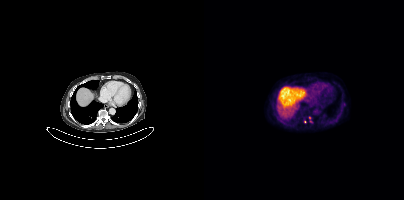
modality: PSMA PET/CT | tracer: 18F | view: axial
Coordinates are pixels of the whole 404×200 image, on the PET (right) panel. (showing 1 of 2 foci) Small PSMA-avid focus (2 to 4 PET voxels across) near (center x, center y): (303, 117).